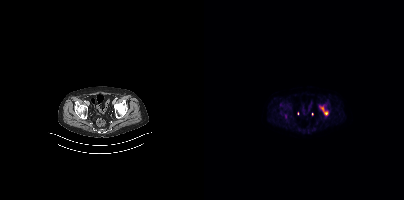
modality: PSMA PET/CT | tracer: 18F | view: axial | PET matrix: 200×200
Coordinates are pixels of the whole 404×200 image, on the PET (right) panel. PSMA-avid tumor lesion bounding box (x1, y1, x2, y2): x1=320 y1=106 x2=328 y2=114. Small PSMA-avid focus (2 to 4 PET voxels across) near (center x, center y): (280, 104).